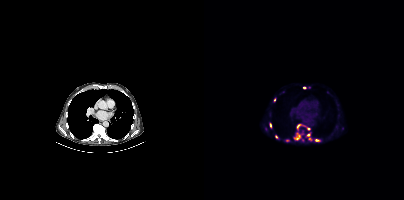
Coordinates are pixels of the whole 404×200 image, on the PET (right) panel. (showing 12 of 14 foci) PSMA-avid tumor lesion bounding boxes (x0, y0)-(x1, y1): (294, 133)-(300, 139) | (315, 139)-(320, 141) | (270, 123)-(271, 127). Small PSMA-avid foci (2 to 4 PET voxels across) near (center x, center y): (310, 139) | (274, 100) | (287, 140) | (304, 87) | (298, 126) | (308, 128) | (308, 134) | (276, 136) | (304, 125).